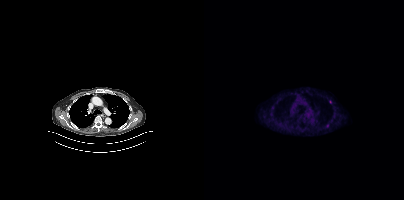
Technique: Left: CT. Right: PSMA PET, same axial level, 18F tracer. slice position z = -518 mm.
Findings: Coordinates are pixels of the whole 404×200 image, on the PET (right) panel. Small PSMA-avid foci (2 to 4 PET voxels across) near (center x, center y): (327, 125); (330, 101).